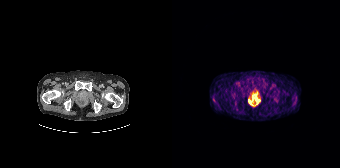
{"modality":"PSMA PET/CT","view":"axial","tracer":"68Ga-PSMA","image_size":[340,168],"boxes_on":"pet_panel","coord_format":"x0,y0,x1,y1","partial":true,"lesion_bboxes":[[255,97,259,103],[248,100,251,104]]}